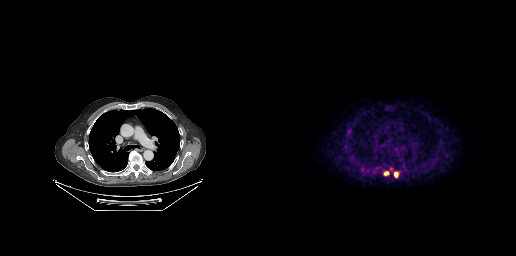
Coordinates are pixels of the whole 516×256 image, on the PET (right) panel. PSMA-avid tumor lesion bounding boxes (x0, y0)-(x1, y1): (394, 172)-(397, 177); (384, 172)-(388, 175).